modality: PSMA PET/CT | tracer: 18F | view: axial
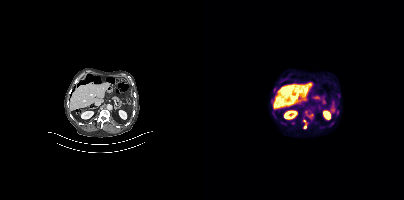
Coordinates are pixels of the whole 404×200 image, on the PET (right) panel. (showing 7 of 9 foci) PSMA-avid tumor lesion bounding boxes (x1, y1, x2, y2): x1=305 y1=111 x2=313 y2=119 | x1=303 y1=119 x2=308 y2=128 | x1=270 y1=97 x2=273 y2=104 | x1=336 y1=93 x2=340 y2=98 | x1=280 y1=120 x2=286 y2=125. Small PSMA-avid foci (2 to 4 PET voxels across) near (center x, center y): (274, 89) | (284, 118).